modality: PSMA PET/CT | tracer: 68Ga | view: axial
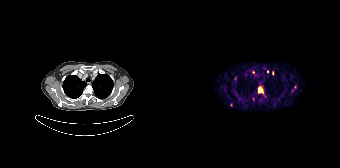
Coordinates are pixels of the whole 340×168 image, on the PET (right) panel. (showing 6 of 9 foci) PSMA-avid tumor lesion bounding boxes (x1, y1, x2, y2): x1=258 y1=86 x2=263 y2=93 | x1=291 y1=85 x2=296 y2=91. Small PSMA-avid foci (2 to 4 PET voxels across) near (center x, center y): (272, 72) | (231, 105) | (267, 71) | (253, 71).